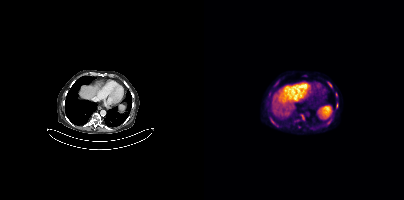
Technique: Two-panel axial: CT | PSMA PET, [18F]PSMA-1007 tracer. acquired on Siemens Biograph mCT Flow 20. PET matrix 200×200, 4.1 mm in-plane voxel size.
Findings: Coordinates are pixels of the whole 404×200 image, on the PET (right) panel. (showing 5 of 8 foci) PSMA-avid tumor lesion bounding boxes (x0, y0)-(x1, y1): (270, 119)-(278, 126) | (300, 114)-(304, 120) | (336, 103)-(337, 107). Small PSMA-avid foci (2 to 4 PET voxels across) near (center x, center y): (330, 84) | (330, 107).